Paired axial CT (left) and PSMA PET (right), [18F]PSMA-1007 tracer. Acquired on Siemens Biograph mCT Flow 20. PET matrix 200×200, 4.1 mm in-plane voxel size.
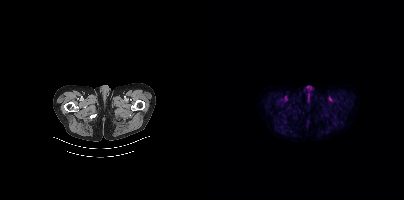
Negative for PSMA-avid disease on this slice.